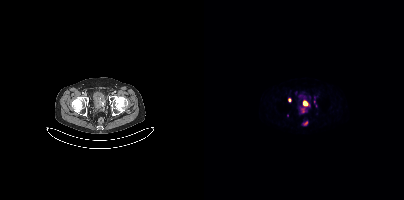
Findings: Coordinates are pixels of the whole 404×200 image, on the PET (right) panel. (showing 5 of 8 foci) PSMA-avid tumor lesion bounding boxes (x0, y0)-(x1, y1): (300, 107)-(305, 112) / (303, 101)-(307, 106) / (303, 122)-(307, 125). Small PSMA-avid foci (2 to 4 PET voxels across) near (center x, center y): (314, 101) / (289, 99).
Technique: Left: CT. Right: PSMA PET, same axial level, 68Ga-PSMA tracer. acquired on Siemens Biograph mCT Flow 20. slice 72 of 411.